Left: CT. Right: PSMA PET, same axial level, 18F-PSMA tracer. Acquired on Siemens Biograph mCT Flow 20. Slice position z = -1739 mm. PET matrix 200×200, 4.1 mm in-plane voxel size.
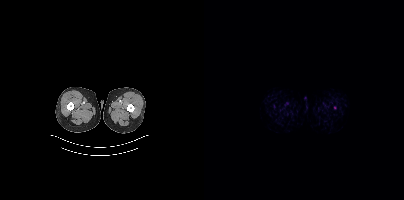
This slice has no annotated PSMA-avid lesion.